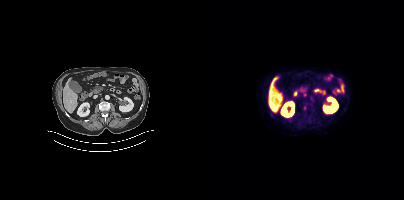
Findings: Coordinates are pixels of the whole 404×200 image, on the PET (right) panel. PSMA-avid tumor lesion bounding boxes (x0,y0,x1,y1): [303,106,306,110]; [303,92,306,96].
- Left: CT. Right: PSMA PET, same axial level, 18F tracer
- slice position z = -1220 mm